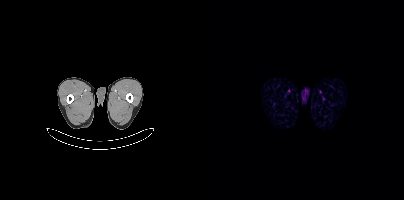
{"image_size":[404,200],"boxes_on":"pet_panel","coord_format":"x0,y0,x1,y1","psma_avid_lesions":false,"modality":"PSMA PET/CT","view":"axial","tracer":"18F-PSMA"}